modality: PSMA PET/CT | tracer: [18F]PSMA-1007 | view: axial | PET matrix: 200×200
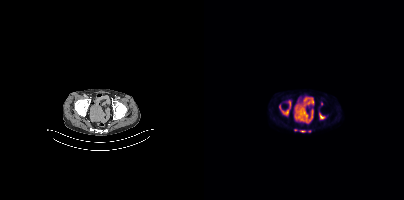
Coordinates are pixels of the whole 404×200 image, on the PET (right) panel. (showing 5 of 6 foci) PSMA-avid tumor lesion bounding boxes (x1, y1, x2, y2): x1=279 y1=101 x2=290 y2=115 | x1=320 y1=114 x2=324 y2=118 | x1=300 y1=130 x2=305 y2=132. Small PSMA-avid foci (2 to 4 PET voxels across) near (center x, center y): (321, 103) | (295, 129).